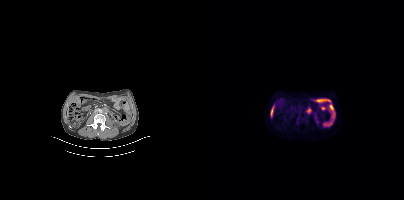
Coordinates are pixels of the whole 404×200 image, on the PET (right) panel. PSMA-avid tumor lesion bounding boxes (x0, y0)-(x1, y1): (306, 107)-(311, 114); (296, 120)-(298, 124). Small PSMA-avid focus (2 to 4 PET voxels across) near (center x, center y): (317, 121).